Left: CT. Right: PSMA PET, same axial level, 18F tracer. Slice 76 of 438.
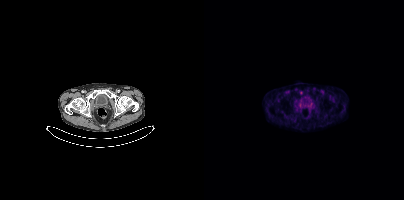
Only PSMA-avid lesion pieces thinner than 2 PET voxels on this slice (not listed).